Two-panel axial: CT | PSMA PET, 18F tracer. Slice 288 of 427. PET matrix 200×200, 4.1 mm in-plane voxel size.
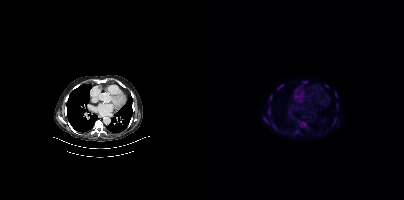
Coordinates are pixels of the whole 404×200 image, on the PET (right) panel. PSMA-avid tumor lesion bounding boxes (partial; 1 more focus not listed):
| # | x0 | y0 | x1 | y1 |
|---|---|---|---|---|
| 1 | 299 | 121 | 306 | 127 |
| 2 | 268 | 107 | 270 | 114 |
| 3 | 269 | 95 | 272 | 100 |
| 4 | 263 | 117 | 268 | 123 |
| 5 | 277 | 84 | 283 | 89 |
| 6 | 335 | 92 | 337 | 97 |
Small PSMA-avid foci (2 to 4 PET voxels across) near (center x, center y): (304, 81); (272, 125).